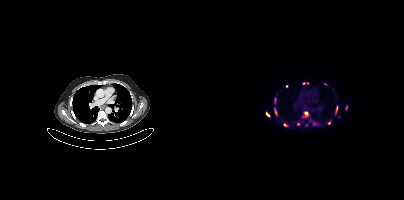
modality: PSMA PET/CT | tracer: 18F | view: axial
Coordinates are pixels of the whole 404×200 image, on the PET (right) panel. (showing 13 of 15 foci) PSMA-avid tumor lesion bounding boxes (x0,y0,x1,y1): [304,111,308,116]; [274,97,276,103]; [335,106,337,114]; [284,123,288,126]; [303,82,308,84]; [275,109,277,115]; [266,112,269,116]. Small PSMA-avid foci (2 to 4 PET voxels across) near (center x, center y): (329, 122); (299, 123); (306, 125); (346, 107); (325, 84); (286, 85).